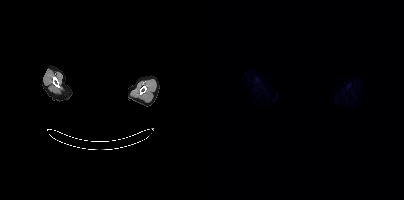
- Two-panel axial: CT | PSMA PET, 18F tracer
- slice position z = 514 mm
- an anonymization step blacked out a rectangle over the head in this scan
Findings: This slice has no annotated PSMA-avid lesion.